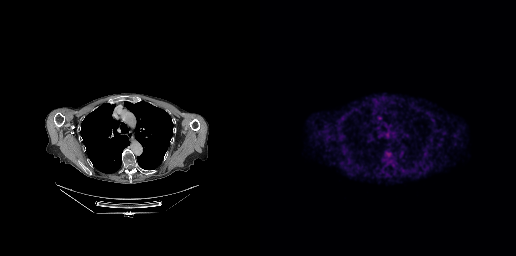
Coordinates are pixels of the whole 516×256 image, on the PET (right) panel. PSMA-avid tumor lesion bounding box (x0, y0)-(x1, y1): (377, 116)-(381, 119).